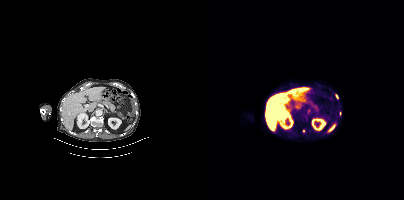
- Paired axial CT (left) and PSMA PET (right), 18F-PSMA tracer
- acquired on Siemens Biograph mCT Flow 20
Findings: Coordinates are pixels of the whole 404×200 image, on the PET (right) panel. PSMA-avid tumor lesion bounding box (x1, y1, x2, y2): x1=335 y1=94 x2=338 y2=99. Small PSMA-avid foci (2 to 4 PET voxels across) near (center x, center y): (340, 113) | (303, 131).